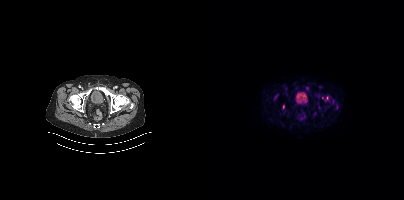
Technique: Two-panel axial: CT | PSMA PET, 18F-PSMA tracer. acquired on Siemens Biograph mCT Flow 20. slice 81 of 429. PET matrix 200×200, 4.1 mm in-plane voxel size.
Findings: Only PSMA-avid lesion pieces thinner than 2 PET voxels on this slice (not listed).